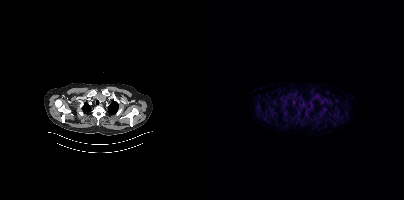
Findings: Only PSMA-avid lesion pieces thinner than 2 PET voxels on this slice (not listed).
Technique: Left: CT. Right: PSMA PET, same axial level, [18F]PSMA-1007 tracer. acquired on Siemens Biograph mCT Flow 20.